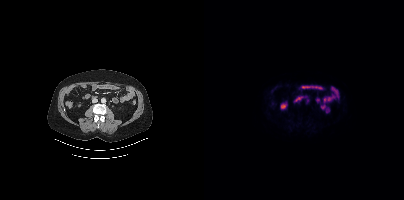
Paired axial CT (left) and PSMA PET (right), [18F]PSMA-1007 tracer. Slice position z = -790 mm. PET matrix 200×200, 4.1 mm in-plane voxel size. No PSMA-avid tumor lesions on this slice.